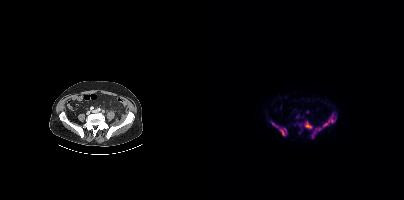
Paired axial CT (left) and PSMA PET (right), 18F-PSMA tracer. Slice position z = -886 mm.
Coordinates are pixels of the whole 404×200 image, on the PET (right) panel. PSMA-avid tumor lesion bounding boxes (partial; 2 more foci not listed):
| # | x0 | y0 | x1 | y1 |
|---|---|---|---|---|
| 1 | 311 | 112 | 336 | 138 |
| 2 | 271 | 122 | 284 | 135 |
| 3 | 304 | 121 | 311 | 128 |
Small PSMA-avid focus (2 to 4 PET voxels across) near (center x, center y): (285, 129).